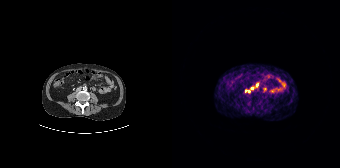
{"modality":"PSMA PET/CT","view":"axial","tracer":"[68Ga]Ga-PSMA-11","image_size":[340,168],"boxes_on":"pet_panel","coord_format":"x0,y0,x1,y1","lesion_bboxes":[[256,83,258,87],[250,87,254,89]],"small_foci_centers":[[245,90],[248,91]]}